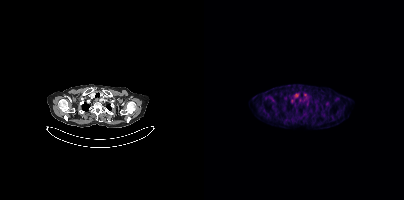
Only PSMA-avid lesion pieces thinner than 2 PET voxels on this slice (not listed).